modality: PSMA PET/CT | tracer: [68Ga]Ga-PSMA-11 | view: axial
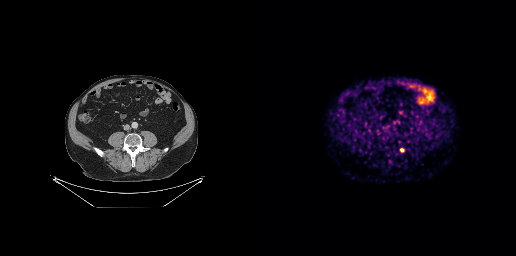
Coordinates are pixels of the whole 516×256 image, on the PET (right) panel. PSMA-avid tumor lesion bounding box (x0,y0,x1,y1): [400,148,404,152].